- Two-panel axial: CT | PSMA PET, 68Ga tracer
- slice 130 of 195
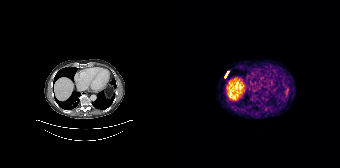
Findings: Coordinates are pixels of the whole 340×168 image, on the PET (right) panel. Small PSMA-avid foci (2 to 4 PET voxels across) near (center x, center y): (227, 72) / (225, 76).